- Paired axial CT (left) and PSMA PET (right), 18F tracer
- slice position z = -500 mm
- PET matrix 200×200, 4.1 mm in-plane voxel size
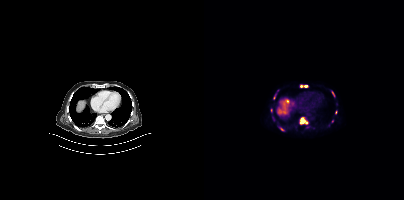
Findings: Coordinates are pixels of the whole 404×200 image, on the PET (right) panel. (showing 5 of 7 foci) PSMA-avid tumor lesion bounding boxes (x0, y0)-(x1, y1): (300, 117)-(307, 123) | (280, 128)-(284, 130). Small PSMA-avid foci (2 to 4 PET voxels across) near (center x, center y): (305, 86) | (301, 86) | (333, 93).